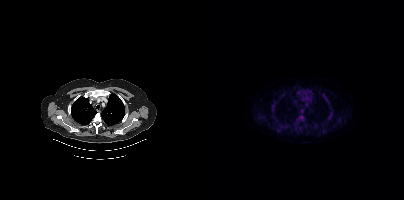
Findings: Coordinates are pixels of the whole 404×200 image, on the PET (right) panel. (showing 12 of 13 foci) PSMA-avid tumor lesion bounding boxes (x0,y0,x1,y1): [272,101,275,114]; [298,114,304,121]; [328,108,333,118]; [322,93,326,100]; [277,128,281,132]; [301,88,305,91]; [302,93,306,96]. Small PSMA-avid foci (2 to 4 PET voxels across) near (center x, center y): (309, 91); (296, 123); (299, 93); (328, 104); (319, 126).
- Left: CT. Right: PSMA PET, same axial level, 18F-PSMA tracer
- slice position z = -829 mm